Paired axial CT (left) and PSMA PET (right), 68Ga-PSMA tracer. PET matrix 168×168, 4.1 mm in-plane voxel size.
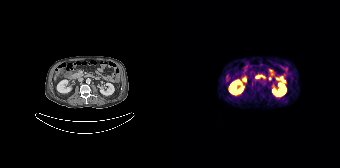
Negative for PSMA-avid disease on this slice.